Paired axial CT (left) and PSMA PET (right), 18F tracer. PET matrix 256×256, 2.7 mm in-plane voxel size.
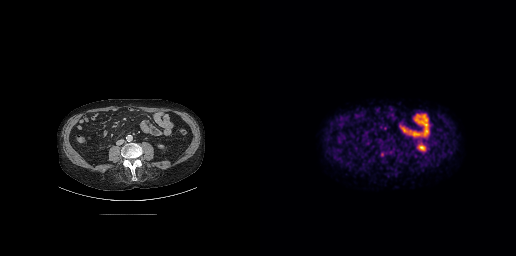
Coordinates are pixels of the whole 516×256 image, on the PET (right) panel. PSMA-avid tumor lesion bounding box (x0, y0)-(x1, y1): (380, 151)-(387, 157). Small PSMA-avid focus (2 to 4 PET voxels across) near (center x, center y): (393, 149).